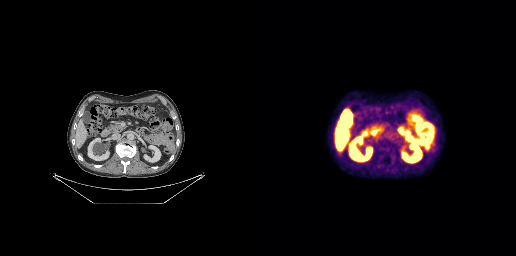
- Two-panel axial: CT | PSMA PET, 18F tracer
- acquired on GE Discovery 690
- PET matrix 256×256, 2.7 mm in-plane voxel size
Findings: No PSMA-avid tumor lesions on this slice.